modality: PSMA PET/CT | tracer: 68Ga | view: axial | PET matrix: 200×200
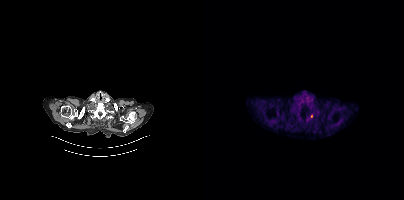
Coordinates are pixels of the whole 404×200 image, on the PET (right) panel. Small PSMA-avid focus (2 to 4 PET voxels across) near (center x, center y): (311, 116).